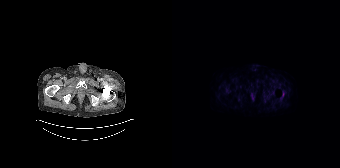
Findings: Only PSMA-avid lesion pieces thinner than 2 PET voxels on this slice (not listed).
- Left: CT. Right: PSMA PET, same axial level, 18F-PSMA tracer
- PET matrix 168×168, 4.1 mm in-plane voxel size